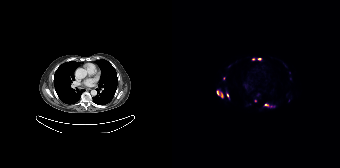
- Left: CT. Right: PSMA PET, same axial level, [18F]PSMA-1007 tracer
- slice position z = -805 mm
Findings: Coordinates are pixels of the whole 340×168 image, on the PET (right) panel. (showing 6 of 7 foci) PSMA-avid tumor lesion bounding boxes (x0,y0,x1,y1): [216,90,223,98] [264,103,274,107] [226,93,229,98]. Small PSMA-avid foci (2 to 4 PET voxels across) near (center x, center y): (253, 59) (259, 59) (255, 100).